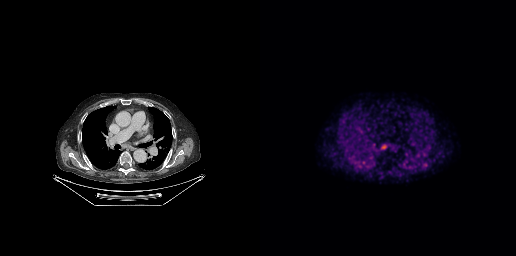
Coordinates are pixels of the whole 516×256 image, on the PET (right) panel. PSMA-avid tumor lesion bounding box (x1, y1, x2, y2): x1=382 y1=144 x2=386 y2=148. Small PSMA-avid focus (2 to 4 PET voxels across) near (center x, center y): (425, 164).
modality: PSMA PET/CT | tracer: [18F]PSMA-1007 | view: axial | PET matrix: 256×256